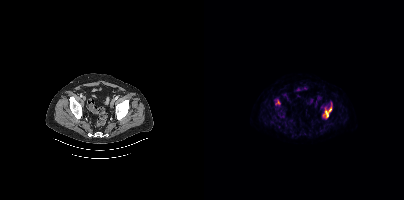
Findings: Coordinates are pixels of the whole 404×200 image, on the PET (right) panel. (showing 2 of 3 foci) PSMA-avid tumor lesion bounding boxes (x1, y1, x2, y2): x1=323 y1=106 x2=331 y2=118 / x1=276 y1=100 x2=279 y2=104.
- Two-panel axial: CT | PSMA PET, [18F]PSMA-1007 tracer
- acquired on Siemens Biograph mCT Flow 20
- slice position z = -901 mm